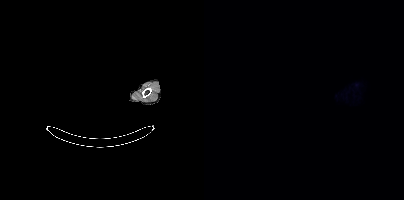
Two-panel axial: CT | PSMA PET, 18F-PSMA tracer. Acquired on Siemens Biograph mCT Flow 20. Face de-identified by blanking a block of the head. No tumor lesions annotated on this slice.